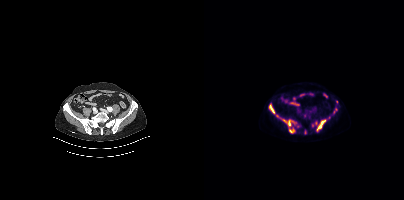
Technique: Left: CT. Right: PSMA PET, same axial level, 18F tracer.
Findings: Coordinates are pixels of the whole 404×200 image, on the PET (right) panel. (showing 7 of 12 foci) PSMA-avid tumor lesion bounding boxes (x1, y1, x2, y2): x1=283 y1=119 x2=297 y2=126; x1=316 y1=120 x2=325 y2=131; x1=269 y1=104 x2=272 y2=109. Small PSMA-avid foci (2 to 4 PET voxels across) near (center x, center y): (289, 130); (293, 130); (273, 112); (277, 115).